- Two-panel axial: CT | PSMA PET, 68Ga tracer
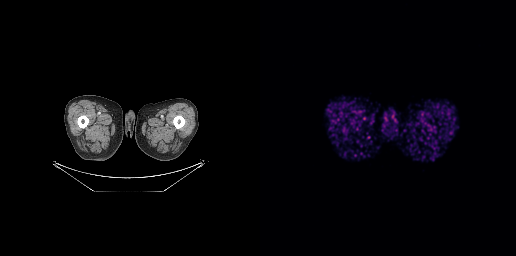
Findings: This slice has no annotated PSMA-avid lesion.